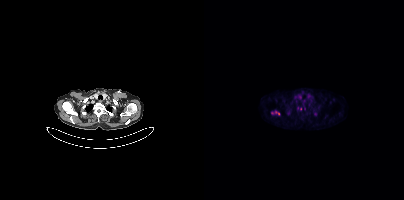
Coordinates are pixels of the whole 404×200 image, on the PET (right) panel. PSMA-avid tumor lesion bounding boxes:
| # | x0 | y0 | x1 | y1 |
|---|---|---|---|---|
| 1 | 275 | 111 | 279 | 114 |
Small PSMA-avid focus (2 to 4 PET voxels across) near (center x, center y): (272, 112).
Paired axial CT (left) and PSMA PET (right), 18F tracer. Slice position z = -284 mm.